A rectangular block over the head has been blanked out for de-identification.
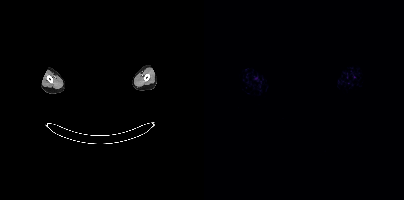
This slice has no annotated PSMA-avid lesion.